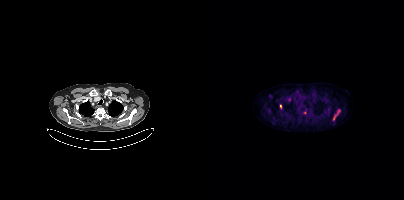
Coordinates are pixels of the whole 404×200 image, on the PET (right) panel. PSMA-avid tumor lesion bounding box (x0,y0,x1,y1): [333,113,337,119]. Small PSMA-avid foci (2 to 4 PET voxels across) near (center x, center y): (280, 106); (304, 112).